Two-panel axial: CT | PSMA PET, 18F tracer. Acquired on Siemens Biograph mCT Flow 20. PET matrix 200×200, 4.1 mm in-plane voxel size.
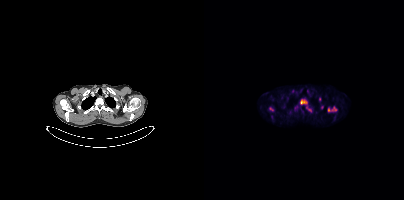
Coordinates are pixels of the whole 404×200 image, on the PET (right) panel. PSMA-avid tumor lesion bounding boxes (partial; 1 more focus not listed):
| # | x0 | y0 | x1 | y1 |
|---|---|---|---|---|
| 1 | 300 | 99 | 311 | 112 |
| 2 | 327 | 106 | 337 | 112 |
| 3 | 269 | 107 | 273 | 111 |
Small PSMA-avid foci (2 to 4 PET voxels across) near (center x, center y): (322, 107); (319, 99).